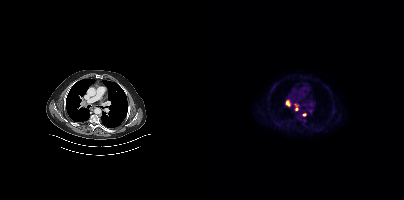
- Two-panel axial: CT | PSMA PET, 18F-PSMA tracer
- PET matrix 200×200, 4.1 mm in-plane voxel size
Findings: Coordinates are pixels of the whole 404×200 image, on the PET (right) panel. PSMA-avid tumor lesion bounding boxes (x0,y0,x1,y1): [286,100,290,106]; [295,104,298,110]. Small PSMA-avid focus (2 to 4 PET voxels across) near (center x, center y): (304, 114).